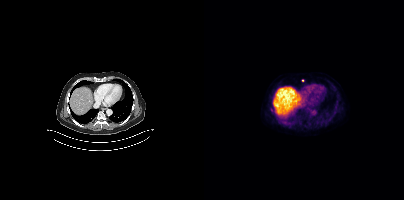
Coordinates are pixels of the whole 404×200 image, on the PET (right) panel. Small PSMA-avid focus (2 to 4 PET voxels across) near (center x, center y): (302, 80).
modality: PSMA PET/CT | tracer: 18F-PSMA | view: axial | PET matrix: 200×200